Technique: Left: CT. Right: PSMA PET, same axial level, 18F-PSMA tracer. slice 90 of 299.
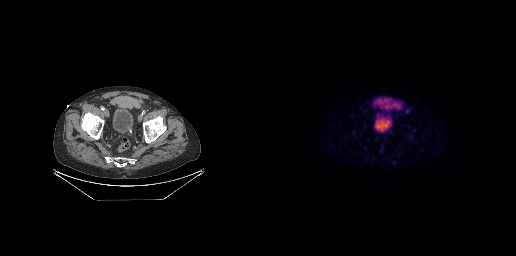
Findings: Coordinates are pixels of the whole 516×256 image, on the PET (right) panel. Small PSMA-avid focus (2 to 4 PET voxels across) near (center x, center y): (407, 111).